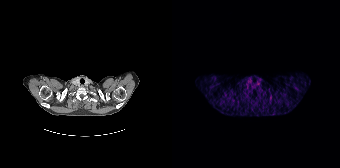
{"modality":"PSMA PET/CT","view":"axial","tracer":"[68Ga]Ga-PSMA-11","image_size":[340,168],"boxes_on":"pet_panel","coord_format":"x0,y0,x1,y1","psma_avid_lesions":false}